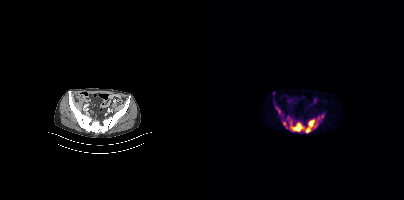
Findings: Coordinates are pixels of the whole 404×200 image, on the PET (right) panel. (showing 4 of 6 foci) PSMA-avid tumor lesion bounding boxes (x0,y0,x1,y1): [290,115,323,132], [275,106,280,114]. Small PSMA-avid foci (2 to 4 PET voxels across) near (center x, center y): (284, 123), (286, 127).
Technique: Left: CT. Right: PSMA PET, same axial level, 18F tracer.